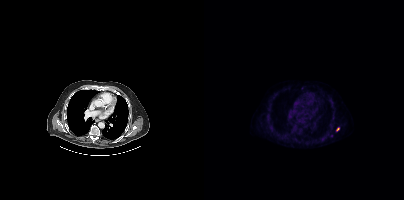
{"modality":"PSMA PET/CT","view":"axial","tracer":"18F-PSMA","image_size":[404,200],"boxes_on":"pet_panel","coord_format":"x0,y0,x1,y1","lesion_bboxes":[],"small_foci_centers":[[337,129]]}